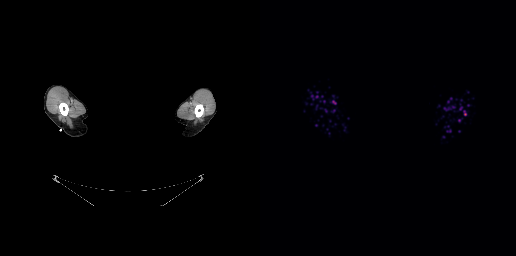
A rectangle over the head was blacked out to remove identifiable facial features.
Negative for PSMA-avid disease on this slice.